Two-panel axial: CT | PSMA PET, 18F-PSMA tracer. PET matrix 200×200, 4.1 mm in-plane voxel size.
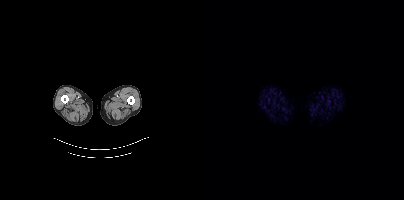
Negative for PSMA-avid disease on this slice.